Paired axial CT (left) and PSMA PET (right), [18F]PSMA-1007 tracer.
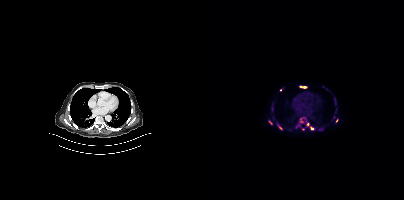
Coordinates are pixels of the whole 404×200 image, on the PET (right) panel. Small PSMA-avid foci (2 to 4 PET voxels across) near (center x, center y): (280, 128); (307, 124); (280, 89); (336, 120); (270, 122).